Paired axial CT (left) and PSMA PET (right), 18F tracer. Slice 50 of 395.
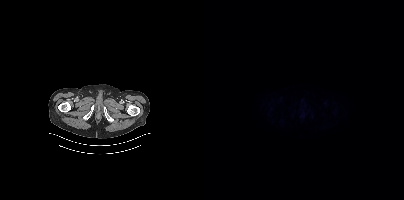
No PSMA-avid tumor lesions on this slice.